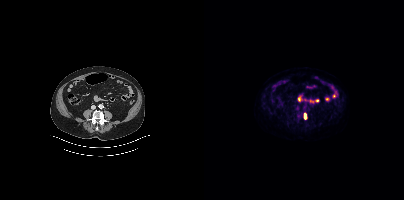
Coordinates are pixels of the whole 404×200 image, on the PET (right) panel. PSMA-avid tumor lesion bounding box (x0, y0)-(x1, y1): (304, 113)-(306, 119). Left: CT. Right: PSMA PET, same axial level, 18F-PSMA tracer. Slice 163 of 405.